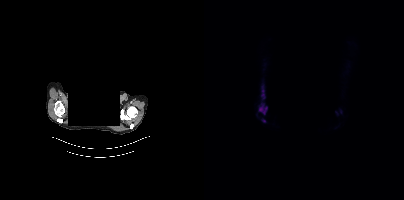
- face de-identified by blanking a block of the head
- Paired axial CT (left) and PSMA PET (right), 18F-PSMA tracer
Findings: Coordinates are pixels of the whole 404×200 image, on the PET (right) panel. PSMA-avid tumor lesion bounding boxes (x0,y0,x1,y1): [259,103,267,114], [262,94,264,98]. Small PSMA-avid focus (2 to 4 PET voxels across) near (center x, center y): (263, 121).